- Paired axial CT (left) and PSMA PET (right), 18F-PSMA tracer
- acquired on GE Discovery 690
- slice 123 of 263
- PET matrix 256×256, 2.7 mm in-plane voxel size
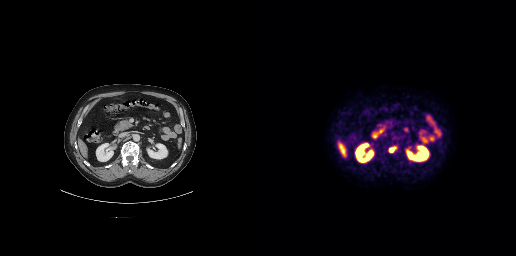
Findings: Coordinates are pixels of the whole 516×256 image, on the PET (right) panel. PSMA-avid tumor lesion bounding box (x0, y0)-(x1, y1): (388, 146)-(396, 152).